Technique: Two-panel axial: CT | PSMA PET, 18F tracer. acquired on Siemens Biograph mCT Flow 20.
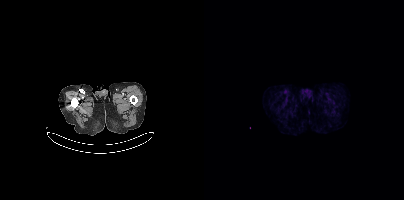
Findings: No tumor lesions annotated on this slice.